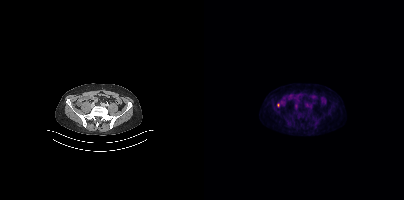
Only PSMA-avid lesion pieces thinner than 2 PET voxels on this slice (not listed).
modality: PSMA PET/CT | tracer: 18F-PSMA | view: axial | PET matrix: 200×200